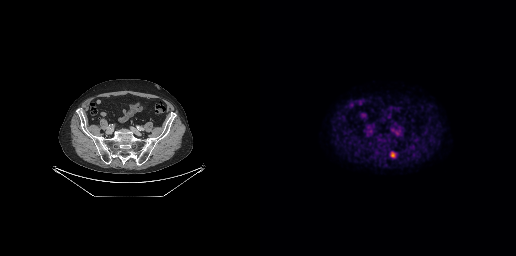
{"modality":"PSMA PET/CT","view":"axial","tracer":"18F-PSMA","image_size":[516,256],"boxes_on":"pet_panel","coord_format":"x0,y0,x1,y1","lesion_bboxes":[[390,151,395,157]]}